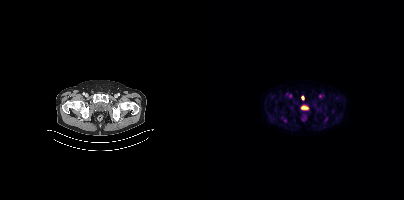
{"modality":"PSMA PET/CT","view":"axial","tracer":"[18F]PSMA-1007","image_size":[404,200],"boxes_on":"pet_panel","coord_format":"x0,y0,x1,y1","partial":true,"lesion_bboxes":[[283,118,287,122],[324,117,328,122]],"small_foci_centers":[[302,97]]}